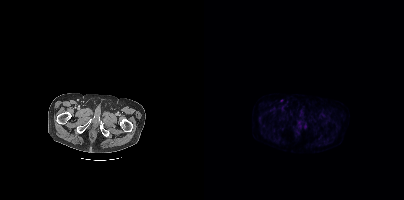
Paired axial CT (left) and PSMA PET (right), 18F tracer. Slice 46 of 431. PET matrix 200×200, 4.1 mm in-plane voxel size. No tumor lesions annotated on this slice.